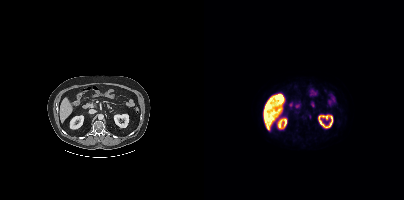
Two-panel axial: CT | PSMA PET, [18F]PSMA-1007 tracer. Slice 194 of 417. PET matrix 200×200, 4.1 mm in-plane voxel size. Negative for PSMA-avid disease on this slice.